Technique: Two-panel axial: CT | PSMA PET, [68Ga]Ga-PSMA-11 tracer. PET matrix 168×168, 4.1 mm in-plane voxel size.
Note: A region was redacted for de-identification by setting it to black.
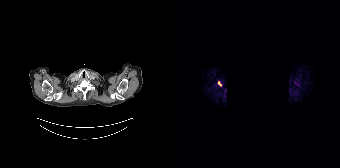
Findings: Coordinates are pixels of the whole 340×168 image, on the PET (right) panel. Small PSMA-avid focus (2 to 4 PET voxels across) near (center x, center y): (218, 82).